Technique: Left: CT. Right: PSMA PET, same axial level, 68Ga-PSMA tracer. acquired on Siemens Biograph 64-4R TruePoint. slice position z = -844 mm.
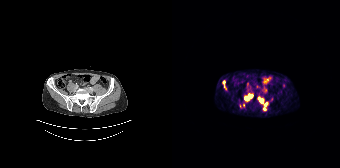
Findings: Coordinates are pixels of the whole 340×168 image, on the PET (right) panel. (showing 7 of 8 foci) PSMA-avid tumor lesion bounding boxes (x0, y0)-(x1, y1): (244, 95)-(252, 100) / (258, 97)-(263, 103) / (243, 103)-(244, 107). Small PSMA-avid foci (2 to 4 PET voxels across) near (center x, center y): (265, 103) / (223, 82) / (240, 105) / (264, 109).